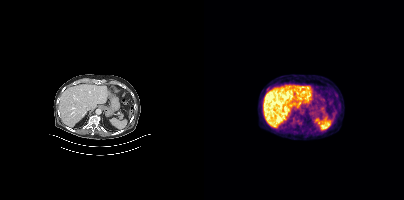
Negative for PSMA-avid disease on this slice. Paired axial CT (left) and PSMA PET (right), [18F]PSMA-1007 tracer. Acquired on Siemens Biograph mCT Flow 20. Slice position z = -1232 mm. PET matrix 200×200, 4.1 mm in-plane voxel size.